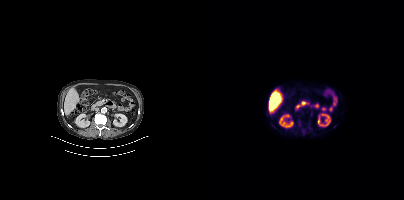
Left: CT. Right: PSMA PET, same axial level, 18F-PSMA tracer. Acquired on Siemens Biograph mCT Flow 20. Slice 199 of 427. Coordinates are pixels of the whole 404×200 image, on the PET (right) panel. Small PSMA-avid focus (2 to 4 PET voxels across) near (center x, center y): (299, 123).